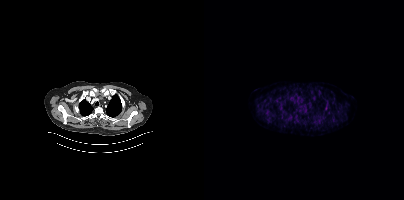
Technique: Paired axial CT (left) and PSMA PET (right), 18F-PSMA tracer. slice position z = 212 mm. PET matrix 200×200, 4.1 mm in-plane voxel size.
Findings: Only PSMA-avid lesion pieces thinner than 2 PET voxels on this slice (not listed).